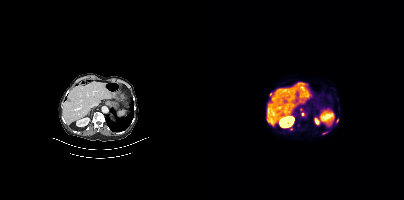
Coordinates are pixels of the whole 404×200 image, on the PET (right) panel. (showing 5 of 6 foci) PSMA-avid tumor lesion bounding boxes (x0, y0)-(x1, y1): (301, 111)-(306, 116); (322, 132)-(327, 134). Small PSMA-avid foci (2 to 4 PET voxels across) near (center x, center y): (268, 121); (291, 128); (337, 120).